- Left: CT. Right: PSMA PET, same axial level, [18F]PSMA-1007 tracer
- acquired on Siemens Biograph mCT Flow 20
- slice position z = -950 mm
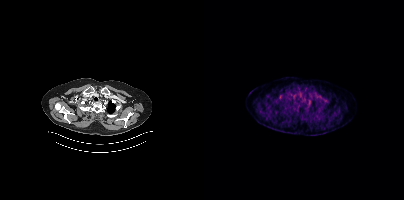
Findings: This slice has no annotated PSMA-avid lesion.